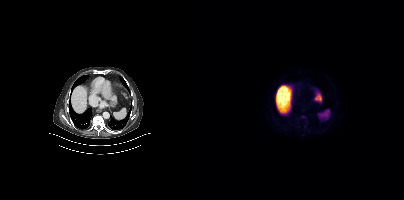
Two-panel axial: CT | PSMA PET, [18F]PSMA-1007 tracer. No tumor lesions annotated on this slice.